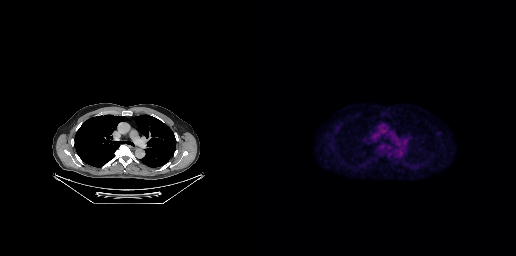
Findings: No PSMA-avid tumor lesions on this slice.
Technique: Left: CT. Right: PSMA PET, same axial level, 18F-PSMA tracer. acquired on GE Discovery 690. slice 196 of 263.